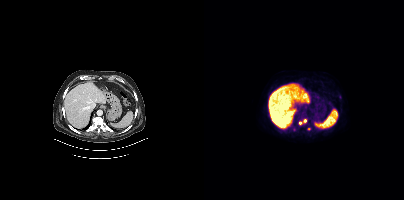
Coordinates are pixels of the whole 404×200 image, on the PET (right) panel. (showing 3 of 4 foci) PSMA-avid tumor lesion bounding box (x0,y0,x1,y1): [299,119,306,124]. Small PSMA-avid foci (2 to 4 PET voxels across) near (center x, center y): (308, 129), (294, 130). Two-panel axial: CT | PSMA PET, 18F-PSMA tracer. Slice position z = -1060 mm. PET matrix 200×200, 4.1 mm in-plane voxel size.